Any black rectangle over the head is a privacy mask, not anatomy. Paired axial CT (left) and PSMA PET (right), 18F tracer. Acquired on GE Discovery 690. Slice 242 of 263. PET matrix 256×256, 2.7 mm in-plane voxel size.
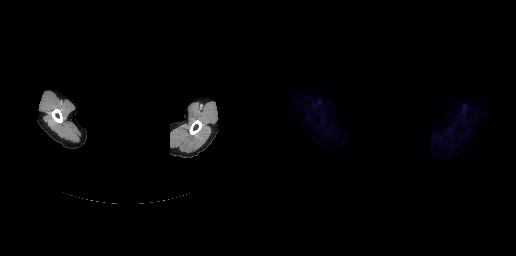
This slice has no annotated PSMA-avid lesion.